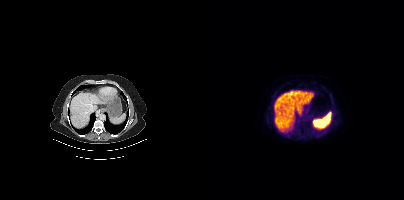
{"modality":"PSMA PET/CT","view":"axial","tracer":"[18F]PSMA-1007","image_size":[404,200],"boxes_on":"pet_panel","coord_format":"x0,y0,x1,y1","psma_avid_lesions":false}